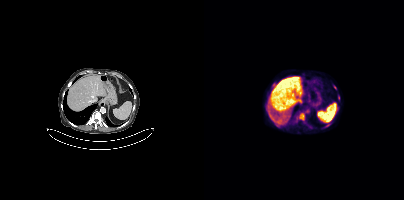
Technique: Paired axial CT (left) and PSMA PET (right), [18F]PSMA-1007 tracer.
Findings: Coordinates are pixels of the whole 404×200 image, on the PET (right) panel. (showing 1 of 2 foci) PSMA-avid tumor lesion bounding box (x0,y0,x1,y1): [297,113,304,120].